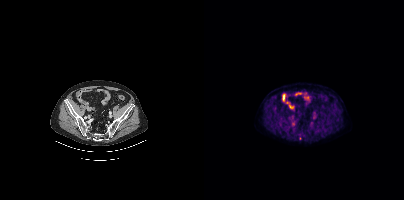
Coordinates are pixels of the whole 404×200 image, on the PET (right) panel. Small PSMA-avid focus (2 to 4 PET voxels across) near (center x, center y): (300, 138).